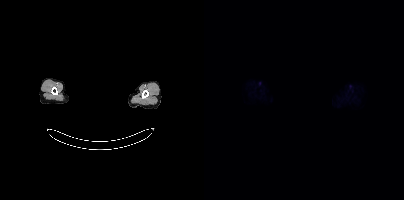
{"modality":"PSMA PET/CT","view":"axial","tracer":"18F","image_size":[404,200],"boxes_on":"pet_panel","coord_format":"x0,y0,x1,y1","psma_avid_lesions":false,"redaction":"rectangular block over head set to black"}